- the face region was removed for patient privacy by blanking a rectangle over the head
- Left: CT. Right: PSMA PET, same axial level, [18F]PSMA-1007 tracer
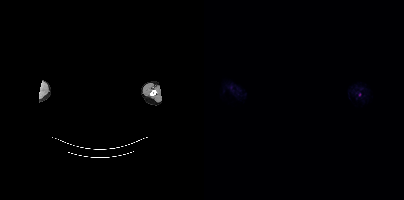
Findings: Coordinates are pixels of the whole 404×200 image, on the PET (right) panel. Small PSMA-avid focus (2 to 4 PET voxels across) near (center x, center y): (359, 94).